de-identification: head region blanked (face removed) | modality: PSMA PET/CT | tracer: [18F]PSMA-1007 | view: axial | PET matrix: 200×200
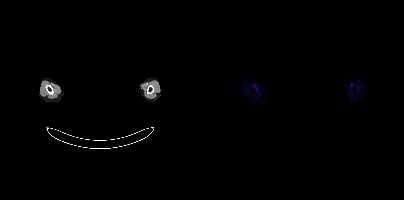
No PSMA-avid tumor lesions on this slice.